The face region was removed for patient privacy by blanking a rectangle over the head. Paired axial CT (left) and PSMA PET (right), [18F]PSMA-1007 tracer.
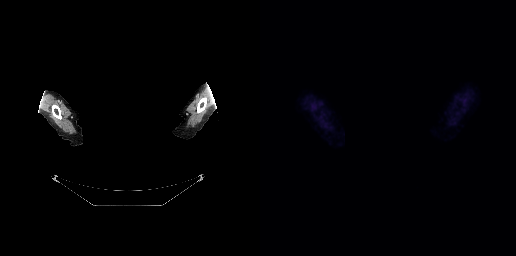
Negative for PSMA-avid disease on this slice.